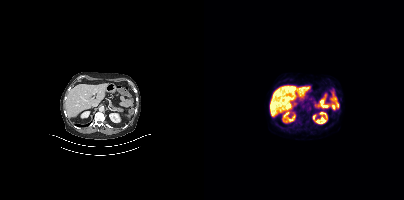
Findings: No PSMA-avid tumor lesions on this slice.
Technique: Paired axial CT (left) and PSMA PET (right), 18F-PSMA tracer. PET matrix 200×200, 4.1 mm in-plane voxel size.